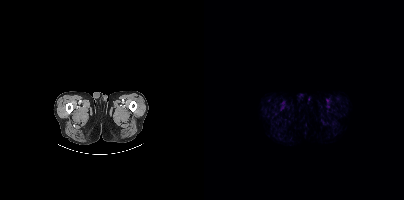
This slice has no annotated PSMA-avid lesion.